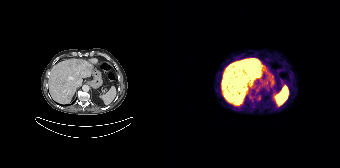
Findings: Coordinates are pixels of the whole 340×168 image, on the PET (right) panel. PSMA-avid tumor lesion bounding boxes (x0, y0)-(x1, y1): (236, 59)-(260, 77) | (234, 78)-(247, 104) | (255, 59)-(259, 66). Small PSMA-avid focus (2 to 4 PET voxels across) near (center x, center y): (259, 98).
Technique: Paired axial CT (left) and PSMA PET (right), 68Ga-PSMA tracer.